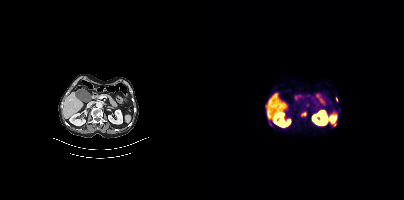
Two-panel axial: CT | PSMA PET, 68Ga-PSMA tracer. Slice 186 of 409.
Coordinates are pixels of the whole 404×200 image, on the PET (right) panel. PSMA-avid tumor lesion bounding boxes (partial; 2 more foci not listed):
| # | x0 | y0 | x1 | y1 |
|---|---|---|---|---|
| 1 | 302 | 112 | 306 | 115 |
Small PSMA-avid foci (2 to 4 PET voxels across) near (center x, center y): (334, 124); (336, 99); (269, 119); (271, 125).